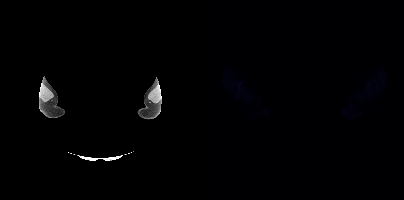
Privacy masking over the head, with the pixels inside a rectangle set to black. Left: CT. Right: PSMA PET, same axial level, 18F tracer. Acquired on Siemens Biograph mCT Flow 20. Slice position z = -800 mm. PET matrix 200×200, 4.1 mm in-plane voxel size. This slice has no annotated PSMA-avid lesion.